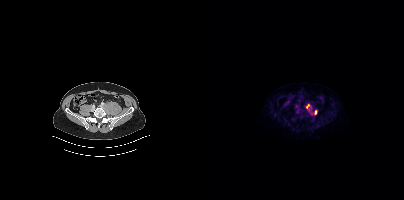
Two-panel axial: CT | PSMA PET, 18F tracer. Slice position z = -780 mm. Coordinates are pixels of the whole 404×200 image, on the PET (right) panel. PSMA-avid tumor lesion bounding boxes (x0,y0,x1,y1): [314,110,317,114], [306,104,310,108].